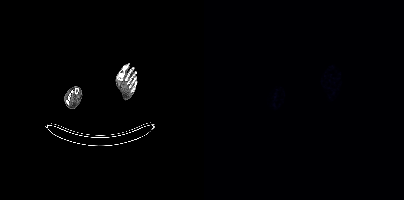
Technique: Paired axial CT (left) and PSMA PET (right), [18F]PSMA-1007 tracer. slice position z = -1953 mm. PET matrix 200×200, 4.1 mm in-plane voxel size.
Findings: No PSMA-avid tumor lesions on this slice.